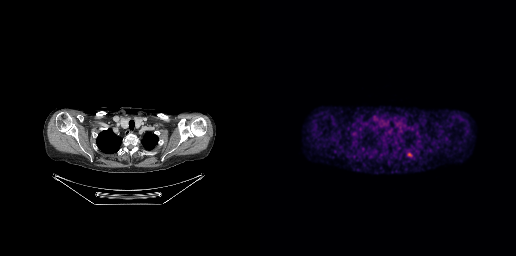
Coordinates are pixels of the whole 516×256 image, on the PET (right) panel. Small PSMA-avid focus (2 to 4 PET voxels across) near (center x, center y): (409, 154). Left: CT. Right: PSMA PET, same axial level, 18F-PSMA tracer. Acquired on GE Discovery 690. Slice 221 of 263.